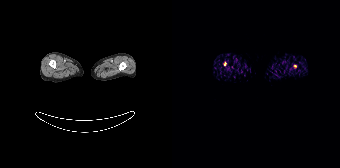
- Paired axial CT (left) and PSMA PET (right), 68Ga tracer
- slice 2 of 165
- PET matrix 168×168, 4.1 mm in-plane voxel size
Findings: Coordinates are pixels of the whole 340×168 image, on the PET (right) panel. Small PSMA-avid foci (2 to 4 PET voxels across) near (center x, center y): (295, 66), (225, 63).